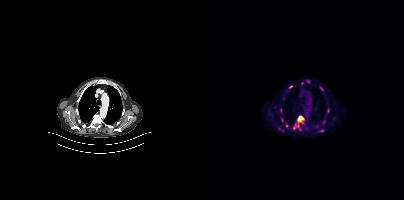
Coordinates are pixels of the whole 404×200 image, on the PET (right) panel. (showing 9 of 11 foci) PSMA-avid tumor lesion bounding box (x1, y1, x2, y2): x1=293 y1=115 x2=304 y2=130. Small PSMA-avid foci (2 to 4 PET voxels across) near (center x, center y): (308, 81); (321, 130); (290, 87); (322, 90); (282, 119); (286, 125); (302, 82); (324, 121).